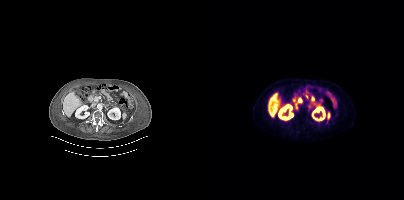
Paired axial CT (left) and PSMA PET (right), [18F]PSMA-1007 tracer. Acquired on Siemens Biograph mCT Flow 20. No tumor lesions annotated on this slice.